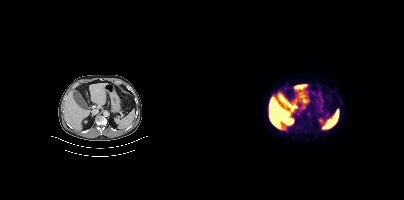
This slice has no annotated PSMA-avid lesion.